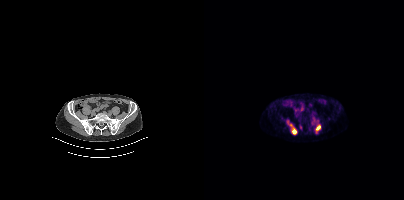
Coordinates are pixels of the whole 404×200 image, on the PET (right) panel. PSMA-avid tumor lesion bounding boxes (x0, y0)-(x1, y1): (290, 124)-(296, 134); (316, 125)-(320, 131).